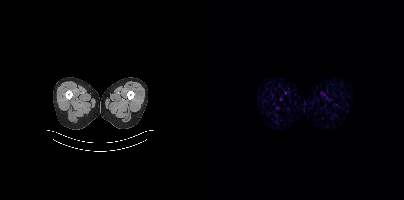
This slice has no annotated PSMA-avid lesion.
modality: PSMA PET/CT | tracer: 18F-PSMA | view: axial